modality: PSMA PET/CT | tracer: 18F-PSMA | view: axial | PET matrix: 200×200
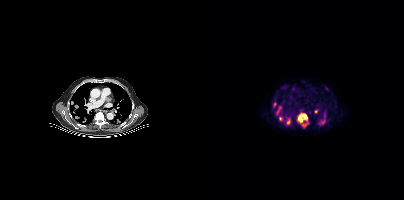
Coordinates are pixels of the whole 404×200 image, on the PET (right) panel. PSMA-avid tumor lesion bounding boxes (x1, y1, x2, y2): x1=297 y1=114 x2=307 y2=127 / x1=277 y1=106 x2=281 y2=114 / x1=324 y1=111 x2=325 y2=115. Small PSMA-avid foci (2 to 4 PET voxels across) near (center x, center y): (280, 118) / (288, 120) / (274, 104) / (316, 111) / (322, 122).